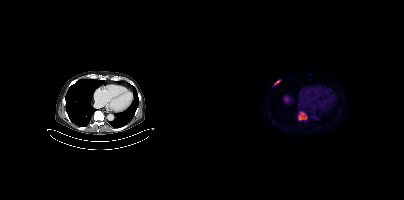
{"modality":"PSMA PET/CT","view":"axial","tracer":"18F-PSMA","image_size":[404,200],"boxes_on":"pet_panel","coord_format":"x0,y0,x1,y1","lesion_bboxes":[[298,111,307,120],[273,79,280,86]]}